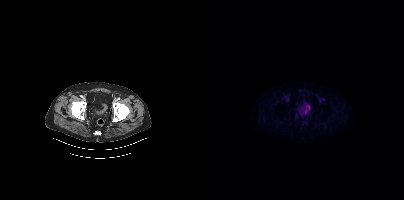
{"modality":"PSMA PET/CT","view":"axial","tracer":"18F","image_size":[404,200],"boxes_on":"pet_panel","coord_format":"x0,y0,x1,y1","psma_avid_lesions":false}